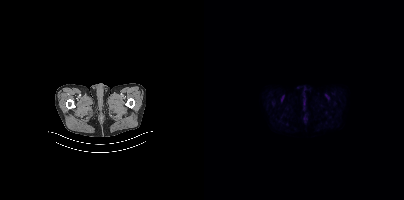
Two-panel axial: CT | PSMA PET, [18F]PSMA-1007 tracer. Slice 34 of 421. PET matrix 200×200, 4.1 mm in-plane voxel size. Negative for PSMA-avid disease on this slice.